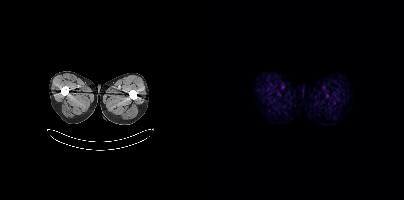
{"modality":"PSMA PET/CT","view":"axial","tracer":"18F","image_size":[404,200],"boxes_on":"pet_panel","coord_format":"x0,y0,x1,y1","psma_avid_lesions":false}